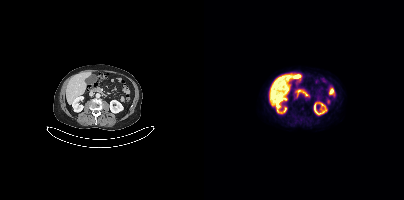
This slice has no annotated PSMA-avid lesion. Two-panel axial: CT | PSMA PET, [18F]PSMA-1007 tracer. Acquired on Siemens Biograph mCT Flow 20. Slice 152 of 381.